Technique: Paired axial CT (left) and PSMA PET (right), 18F-PSMA tracer. acquired on GE Discovery 690. slice 138 of 263.
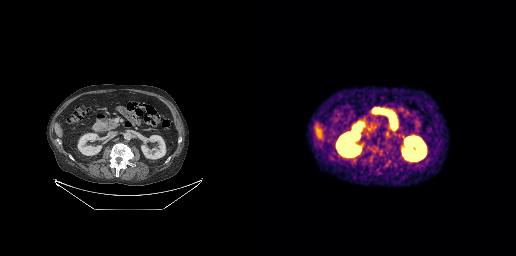
Findings: No PSMA-avid tumor lesions on this slice.